modality: PSMA PET/CT | tracer: 18F-PSMA | view: axial | PET matrix: 200×200
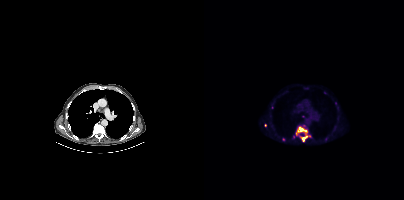
Coordinates are pixels of the whole 404×200 image, on the PET (right) panel. (showing 4 of 9 foci) PSMA-avid tumor lesion bounding boxes (x1, y1, x2, y2): x1=297 y1=125 x2=307 y2=132 | x1=302 y1=135 x2=307 y2=141. Small PSMA-avid foci (2 to 4 PET voxels across) near (center x, center y): (265, 125) | (296, 134).